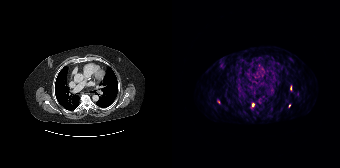
Coordinates are pixels of the whole 340×168 image, on the PET (right) panel. Small PSMA-avid foci (2 to 4 PET voxels across) near (center x, center y): (253, 104) | (290, 87) | (289, 105) | (218, 101). Left: CT. Right: PSMA PET, same axial level, 68Ga tracer. PET matrix 168×168, 4.1 mm in-plane voxel size.